De-identified by setting a box covering the face to black before release. Paired axial CT (left) and PSMA PET (right), 18F-PSMA tracer. PET matrix 200×200, 4.1 mm in-plane voxel size.
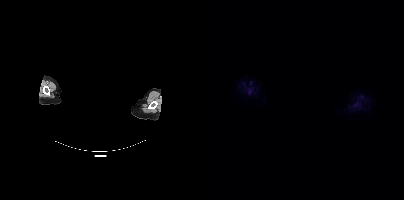
Negative for PSMA-avid disease on this slice.